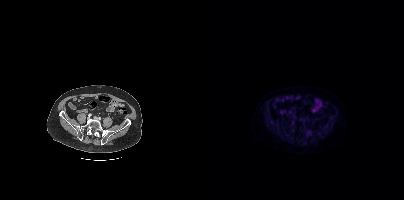
Technique: Two-panel axial: CT | PSMA PET, [18F]PSMA-1007 tracer. acquired on Siemens Biograph mCT Flow 20.
Findings: No PSMA-avid tumor lesions on this slice.